Two-panel axial: CT | PSMA PET, [18F]PSMA-1007 tracer. Acquired on Siemens Biograph mCT Flow 20.
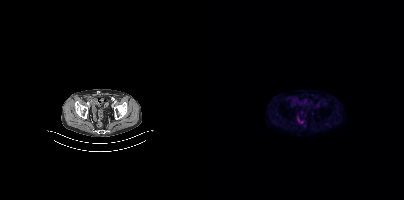
No tumor lesions annotated on this slice.